Technique: Two-panel axial: CT | PSMA PET, 18F-PSMA tracer. acquired on Siemens Biograph 64-4R TruePoint. slice 53 of 165. PET matrix 168×168, 4.1 mm in-plane voxel size.
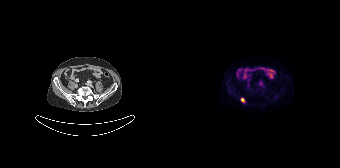
Findings: Coordinates are pixels of the whole 340×168 image, on the PET (right) panel. PSMA-avid tumor lesion bounding box (x0,y0,x1,y1): [241,98,244,102].